- facial anatomy redacted by setting a rectangular region of the head to black
- Paired axial CT (left) and PSMA PET (right), 18F-PSMA tracer
- acquired on Siemens Biograph mCT Flow 20
- slice position z = -170 mm
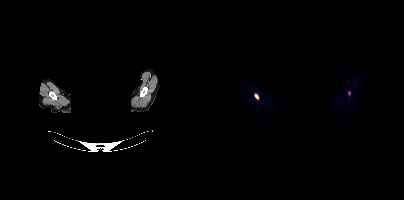
Findings: Coordinates are pixels of the whole 404×200 image, on the PET (right) panel. (showing 1 of 2 foci) PSMA-avid tumor lesion bounding box (x0, y0)-(x1, y1): (254, 93)-(258, 99).